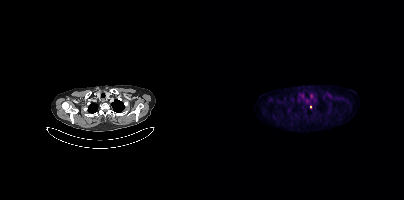
Technique: Paired axial CT (left) and PSMA PET (right), 18F tracer. acquired on Siemens Biograph mCT Flow 20. PET matrix 200×200, 4.1 mm in-plane voxel size.
Findings: Only PSMA-avid lesion pieces thinner than 2 PET voxels on this slice (not listed).